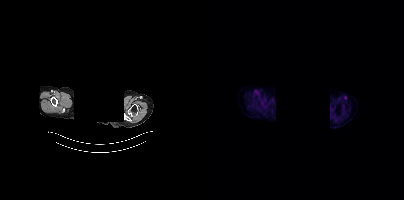
modality: PSMA PET/CT | tracer: 18F-PSMA | view: axial | PET matrix: 200×200 | redaction: head region blanked (face removed)
This slice has no annotated PSMA-avid lesion.